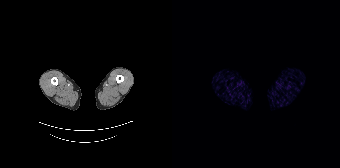
{"modality":"PSMA PET/CT","view":"axial","tracer":"68Ga-PSMA","image_size":[340,168],"boxes_on":"pet_panel","coord_format":"x0,y0,x1,y1","psma_avid_lesions":false}